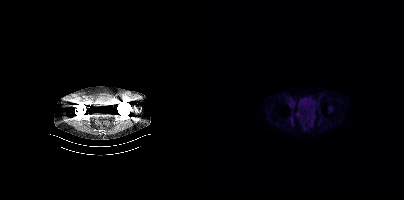
{"modality":"PSMA PET/CT","view":"axial","tracer":"18F","image_size":[404,200],"boxes_on":"pet_panel","coord_format":"x0,y0,x1,y1","psma_avid_lesions":false}